Two-panel axial: CT | PSMA PET, 18F-PSMA tracer. Acquired on Siemens Biograph mCT Flow 20. PET matrix 200×200, 4.1 mm in-plane voxel size. A rectangular block over the head has been blanked out for de-identification.
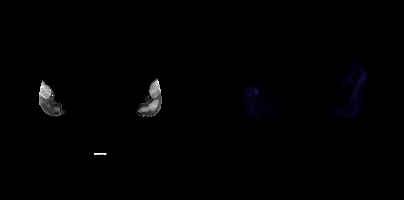
No PSMA-avid tumor lesions on this slice.